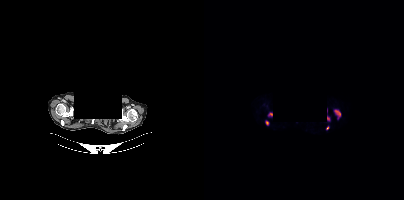
{"image_size":[404,200],"boxes_on":"pet_panel","coord_format":"x0,y0,x1,y1","lesion_bboxes":[[334,109,340,116],[268,112,272,116],[265,120,269,125]],"small_foci_centers":[[327,127]],"modality":"PSMA PET/CT","view":"axial","tracer":"[18F]PSMA-1007","redaction":"head region blacked out before release"}